modality: PSMA PET/CT | tracer: [18F]PSMA-1007 | view: axial
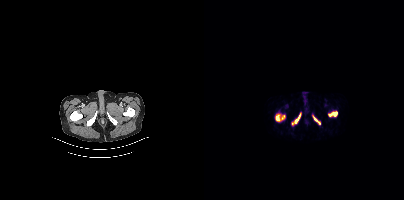
Coordinates are pixels of the whole 404×200 image, on the PET (right) panel. PSMA-avid tumor lesion bounding boxes (x0,y0,x1,y1): [291,113,300,125]; [276,114,284,121]; [328,111,337,116]; [313,116,320,124].